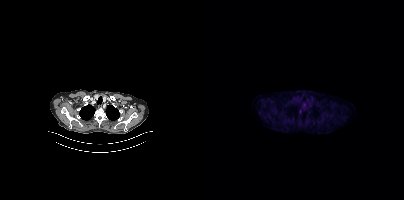
Coordinates are pixels of the whole 404×200 image, on the PET (right) panel. PSMA-avid tumor lesion bounding box (x1, y1, x2, y2): x1=299 y1=109 x2=301 y2=113.